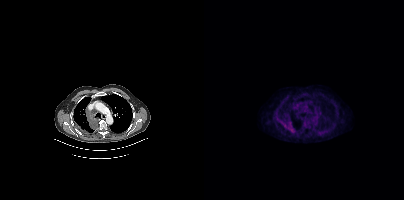
Findings: Coordinates are pixels of the whole 404×200 image, on the PET (right) panel. PSMA-avid tumor lesion bounding boxes (x0, y0)-(x1, y1): (287, 123)-(293, 131) / (281, 120)-(284, 124).
- Paired axial CT (left) and PSMA PET (right), 18F-PSMA tracer
- acquired on Siemens Biograph mCT Flow 20
- PET matrix 200×200, 4.1 mm in-plane voxel size